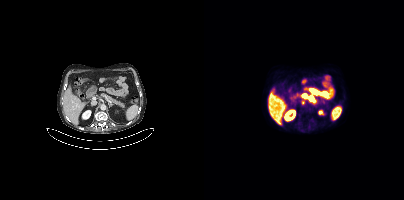
{"modality":"PSMA PET/CT","view":"axial","tracer":"[18F]PSMA-1007","image_size":[404,200],"boxes_on":"pet_panel","coord_format":"x0,y0,x1,y1","lesion_bboxes":[[301,100,304,104]]}